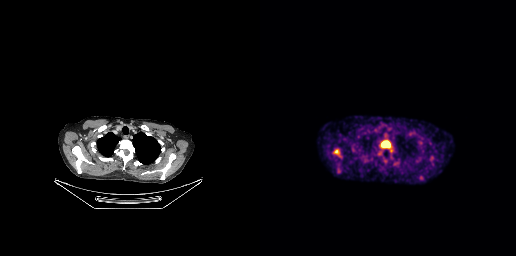
Coordinates are pixels of the whole 516×256 image, on the PET (right) panel. PSMA-avid tumor lesion bounding boxes (x1, y1, x2, y2): x1=381 y1=140 x2=390 y2=147 / x1=333 y1=148 x2=341 y2=157.